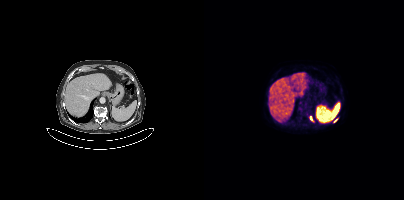
Coordinates are pixels of the whole 404×200 image, on the PET (right) panel. Small PSMA-avid foci (2 to 4 PET voxels across) near (center x, center y): (335, 120); (310, 118).
modality: PSMA PET/CT | tracer: 18F-PSMA | view: axial